Technique: Paired axial CT (left) and PSMA PET (right), [18F]PSMA-1007 tracer. PET matrix 200×200, 4.1 mm in-plane voxel size.
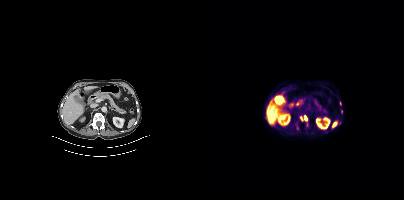
Findings: Coordinates are pixels of the whole 404×200 image, on the PET (right) panel. (showing 4 of 6 foci) PSMA-avid tumor lesion bounding box (x1, y1, x2, y2): x1=300 y1=116 x2=307 y2=121. Small PSMA-avid foci (2 to 4 PET voxels across) near (center x, center y): (341, 111); (339, 122); (297, 128).